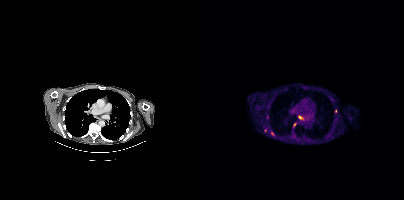
Two-panel axial: CT | PSMA PET, [18F]PSMA-1007 tracer. Acquired on Siemens Biograph mCT Flow 20. PET matrix 200×200, 4.1 mm in-plane voxel size. Coordinates are pixels of the whole 404×200 image, on the PET (right) panel. Small PSMA-avid foci (2 to 4 PET voxels across) near (center x, center y): (267, 116), (294, 124), (272, 133), (335, 111), (265, 130), (267, 134).